Two-panel axial: CT | PSMA PET, 18F-PSMA tracer.
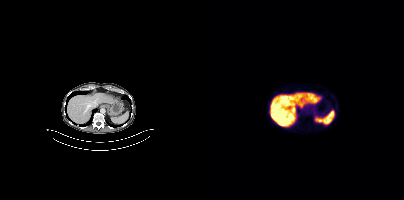
No PSMA-avid tumor lesions on this slice.